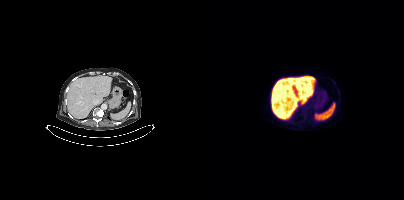
This slice has no annotated PSMA-avid lesion. Paired axial CT (left) and PSMA PET (right), 18F tracer. Acquired on Siemens Biograph mCT Flow 20. PET matrix 200×200, 4.1 mm in-plane voxel size.